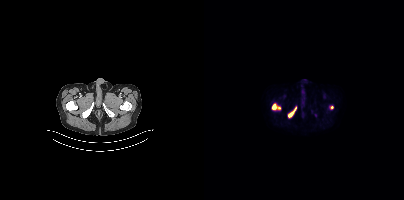
{"modality":"PSMA PET/CT","view":"axial","tracer":"18F-PSMA","image_size":[404,200],"boxes_on":"pet_panel","coord_format":"x0,y0,x1,y1","lesion_bboxes":[[272,103,280,109],[288,106,296,117],[329,105,333,109]]}